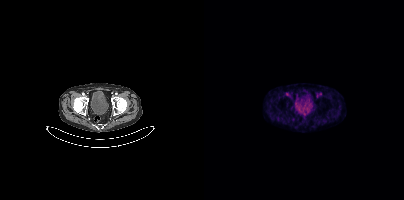
{"modality":"PSMA PET/CT","view":"axial","tracer":"[18F]PSMA-1007","image_size":[404,200],"boxes_on":"pet_panel","coord_format":"x0,y0,x1,y1","psma_avid_lesions":false}